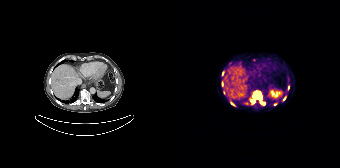
Coordinates are pixels of the whole 340×168 image, on the PET (right) panel. (showing 6 of 9 foci) PSMA-avid tumor lesion bounding boxes (x0,y0,x1,y1): [251,91,264,104], [221,81,223,86]. Small PSMA-avid foci (2 to 4 PET voxels across) near (center x, center y): (284, 98), (288, 87), (232, 103), (222, 73).